Paired axial CT (left) and PSMA PET (right), 18F tracer. PET matrix 200×200, 4.1 mm in-plane voxel size. An anonymization step blacked out a rectangle in this scan.
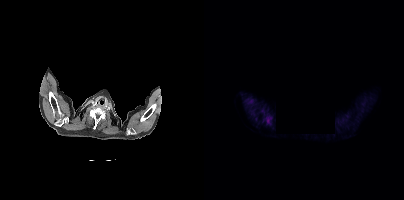
This slice has no annotated PSMA-avid lesion.